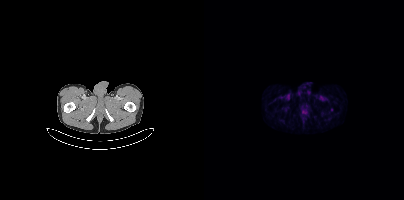
Only PSMA-avid lesion pieces thinner than 2 PET voxels on this slice (not listed).
modality: PSMA PET/CT | tracer: [18F]PSMA-1007 | view: axial